- Left: CT. Right: PSMA PET, same axial level, [68Ga]Ga-PSMA-11 tracer
- acquired on Siemens Biograph mCT Flow 20
- slice position z = -953 mm
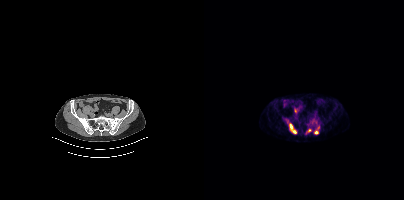
Findings: Coordinates are pixels of the whole 404×200 image, on the PET (right) panel. PSMA-avid tumor lesion bounding boxes (x0,y0,x1,y1): [289,123,296,133], [314,130,318,134]. Small PSMA-avid foci (2 to 4 PET voxels across) near (center x, center y): (309, 130), (318, 127).